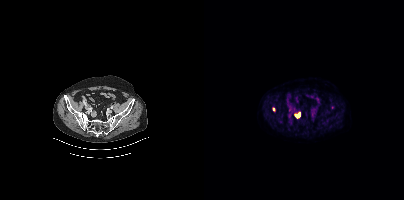
Coordinates are pixels of the whole 404×200 image, on the PET (right) panel. PSMA-avid tumor lesion bounding box (x0, y0)-(x1, y1): (295, 113)-(299, 117). Small PSMA-avid focus (2 to 4 PET voxels across) near (center x, center y): (273, 109).
modality: PSMA PET/CT | tracer: 18F-PSMA | view: axial